- Paired axial CT (left) and PSMA PET (right), 18F-PSMA tracer
- slice 3 of 377
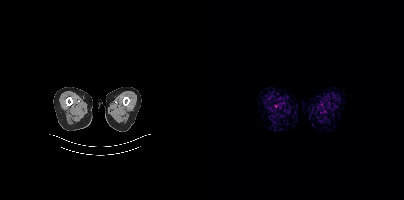
Findings: No tumor lesions annotated on this slice.